Left: CT. Right: PSMA PET, same axial level, [18F]PSMA-1007 tracer. PET matrix 200×200, 4.1 mm in-plane voxel size. The head region is masked for de-identification.
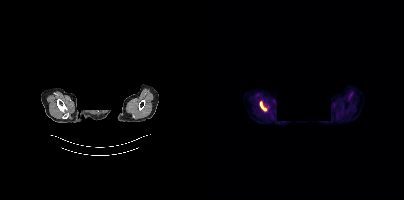
Coordinates are pixels of the whole 404×200 image, on the PET (right) panel. PSMA-avid tumor lesion bounding boxes:
| # | x0 | y0 | x1 | y1 |
|---|---|---|---|---|
| 1 | 260 | 102 | 266 | 110 |